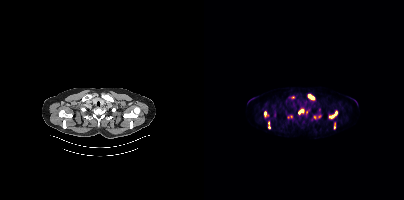
Coordinates are pixels of the whole 404×200 image, on the PET (right) panel. (showing 9 of 11 foci) PSMA-avid tumor lesion bounding boxes (x1, y1, x2, y2): x1=329 y1=110 x2=337 y2=118 / x1=307 y1=94 x2=315 y2=100 / x1=298 y1=109 x2=303 y2=114 / x1=264 y1=111 x2=266 y2=116 / x1=268 y1=122 x2=270 y2=128. Small PSMA-avid foci (2 to 4 PET voxels across) near (center x, center y): (315, 117) / (306, 112) / (319, 116) / (334, 127).